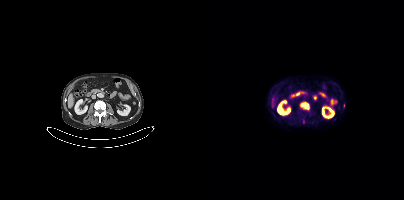
Coordinates are pixels of the whole 404×200 image, on the PET (right) panel. PSMA-avid tumor lesion bounding box (x0,y0,x1,y1): [300,102,309,110].